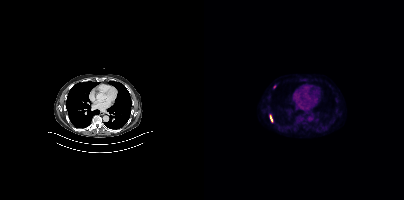
modality: PSMA PET/CT | tracer: [18F]PSMA-1007 | view: axial | PET matrix: 200×200
Coordinates are pixels of the whole 404×200 image, on the PET (right) panel. PSMA-avid tumor lesion bounding box (x1, y1, x2, y2): x1=270 y1=115 x2=272 y2=121. Small PSMA-avid focus (2 to 4 PET voxels across) near (center x, center y): (274, 86).